Left: CT. Right: PSMA PET, same axial level, 18F-PSMA tracer. Slice 9 of 367. PET matrix 200×200, 4.1 mm in-plane voxel size.
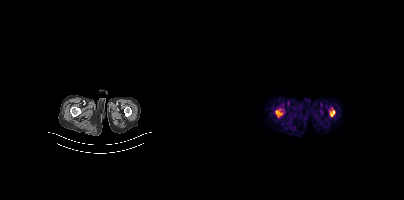
Coordinates are pixels of the whole 404×200 image, on the PET (right) panel. PSMA-avid tumor lesion bounding box (x0, y0)-(x1, y1): (275, 109)-(282, 117).